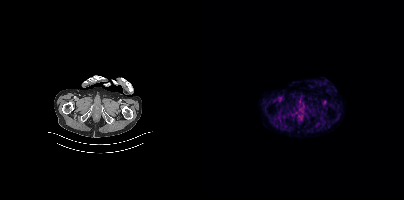
Left: CT. Right: PSMA PET, same axial level, 18F-PSMA tracer. Acquired on Siemens Biograph mCT Flow 20. PET matrix 200×200, 4.1 mm in-plane voxel size. No tumor lesions annotated on this slice.